A rectangular block over the head has been blanked out for de-identification.
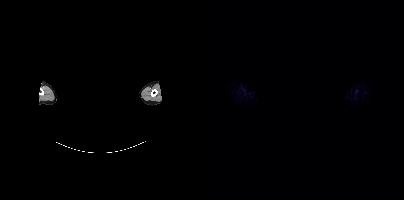
This slice has no annotated PSMA-avid lesion.